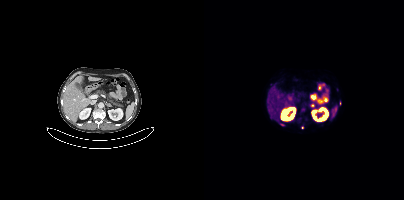
Two-panel axial: CT | PSMA PET, 68Ga-PSMA tracer. Acquired on Siemens Biograph mCT Flow 20. Slice position z = -1211 mm. Coordinates are pixels of the whole 404×200 image, on the PET (right) panel. (showing 3 of 4 foci) Small PSMA-avid foci (2 to 4 PET voxels across) near (center x, center y): (271, 117) / (282, 124) / (302, 127).